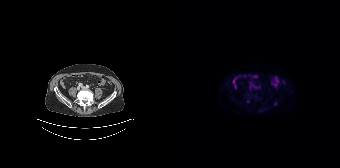
This slice has no annotated PSMA-avid lesion. Left: CT. Right: PSMA PET, same axial level, 18F tracer. Acquired on Siemens Biograph 64-4R TruePoint.